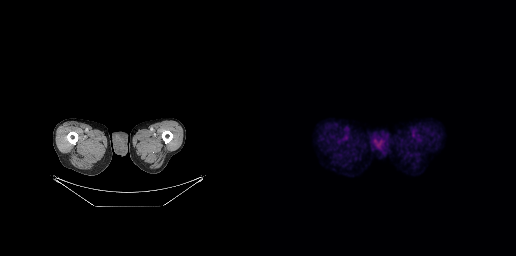
modality: PSMA PET/CT | tracer: 18F | view: axial | PET matrix: 256×256
No PSMA-avid tumor lesions on this slice.